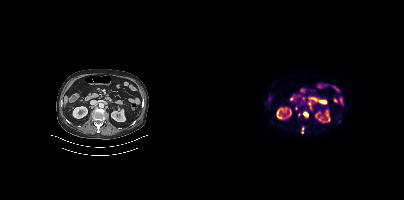
Paired axial CT (left) and PSMA PET (right), 18F tracer. Slice position z = -1339 mm. PET matrix 200×200, 4.1 mm in-plane voxel size. Coordinates are pixels of the whole 404×200 image, on the PET (right) panel. (showing 3 of 5 foci) PSMA-avid tumor lesion bounding box (x1, y1, x2, y2): x1=303 y1=111 x2=308 y2=117. Small PSMA-avid foci (2 to 4 PET voxels across) near (center x, center y): (302, 128); (302, 132).